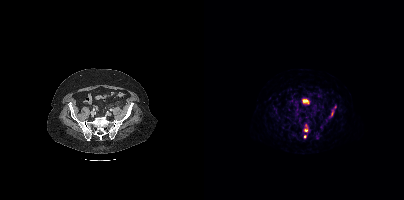
Coordinates are pixels of the whole 404×200 image, on the PET (right) panel. PSMA-avid tumor lesion bounding boxes (x0,y0,x1,y1): [329,106,336,118], [304,124,307,131]. Small PSMA-avid focus (2 to 4 PET voxels across) near (center x, center y): (305, 136).